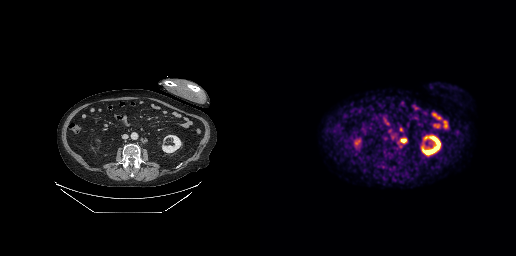
Coordinates are pixels of the whole 516×256 image, on the PET (right) panel. PSMA-avid tumor lesion bounding boxes:
| # | x0 | y0 | x1 | y1 |
|---|---|---|---|---|
| 1 | 400 | 138 | 406 | 143 |
Small PSMA-avid focus (2 to 4 PET voxels across) near (center x, center y): (400, 129).
Left: CT. Right: PSMA PET, same axial level, [18F]PSMA-1007 tracer. Slice 157 of 299.